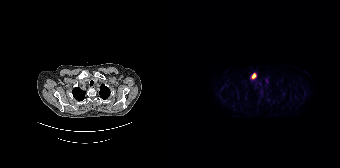
{"modality":"PSMA PET/CT","view":"axial","tracer":"18F-PSMA","image_size":[340,168],"boxes_on":"pet_panel","coord_format":"x0,y0,x1,y1","lesion_bboxes":[[251,73,256,79]]}